modality: PSMA PET/CT | tracer: [18F]PSMA-1007 | view: axial
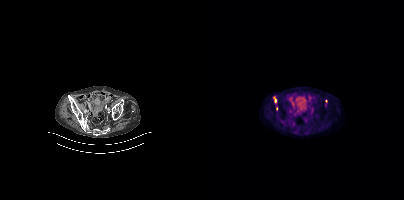
Coordinates are pixels of the whole 404×200 image, on the PET (right) panel. (showing 1 of 3 foci) Small PSMA-avid focus (2 to 4 PET voxels across) near (center x, center y): (275, 100).